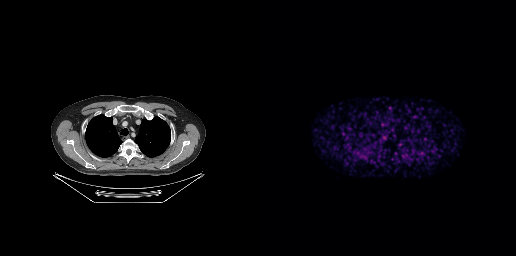
{"modality":"PSMA PET/CT","view":"axial","tracer":"68Ga-PSMA","image_size":[516,256],"boxes_on":"pet_panel","coord_format":"x0,y0,x1,y1","psma_avid_lesions":false}